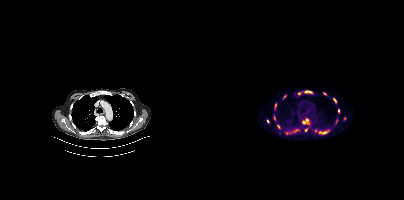
Coordinates are pixels of the whole 404×200 image, on the PET (right) panel. (showing 13 of 16 foci) PSMA-avid tumor lesion bounding boxes (x1, y1, x2, y2): x1=297 y1=90 x2=313 y2=96; x1=302 y1=118 x2=309 y2=124; x1=274 y1=103 x2=276 y2=109; x1=333 y1=98 x2=336 y2=103; x1=266 y1=119 x2=269 y2=123; x1=273 y1=115 x2=275 y2=120; x1=293 y1=129 x2=297 y2=131; x1=322 y1=132 x2=326 y2=133. Small PSMA-avid foci (2 to 4 PET voxels across) near (center x, center y): (324, 93); (278, 126); (306, 129); (315, 130); (344, 118).